Paired axial CT (left) and PSMA PET (right), 18F tracer. PET matrix 256×256, 2.7 mm in-plane voxel size.
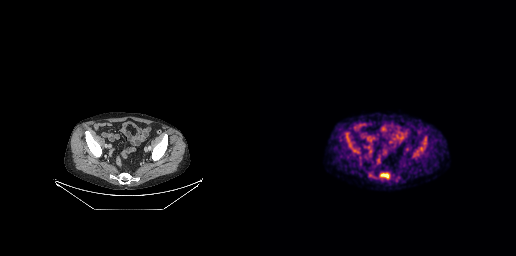
Coordinates are pixels of the whole 516×256 image, on the PET (right) panel. PSMA-avid tumor lesion bounding boxes:
| # | x0 | y0 | x1 | y1 |
|---|---|---|---|---|
| 1 | 414 | 137 | 426 | 155 |
| 2 | 380 | 173 | 389 | 178 |
| 3 | 347 | 139 | 358 | 152 |